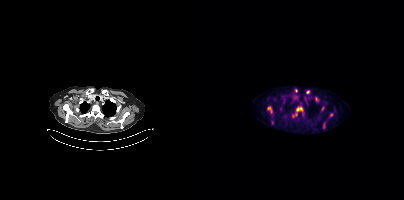
Left: CT. Right: PSMA PET, same axial level, 18F-PSMA tracer. Acquired on Siemens Biograph mCT Flow 20. PET matrix 200×200, 4.1 mm in-plane voxel size.
Coordinates are pixels of the whole 404×200 image, on the PET (right) panel. PSMA-avid tumor lesion bounding boxes (partial; 2 more foci not listed):
| # | x0 | y0 | x1 | y1 |
|---|---|---|---|---|
| 1 | 296 | 106 | 303 | 111 |
| 2 | 267 | 106 | 272 | 112 |
Small PSMA-avid foci (2 to 4 PET voxels across) near (center x, center y): (307, 91); (296, 90); (331, 114); (315, 97).